Left: CT. Right: PSMA PET, same axial level, 18F tracer. Slice position z = -584 mm.
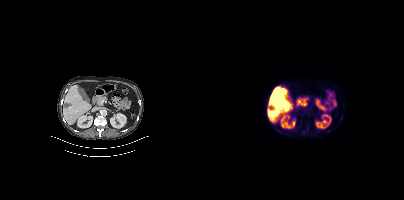
No PSMA-avid tumor lesions on this slice.